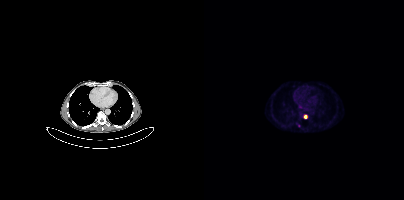
Coordinates are pixels of the whole 404×200 image, on the PET (right) panel. Small PSMA-avid foci (2 to 4 PET voxels across) near (center x, center y): (305, 116) (298, 125). Left: CT. Right: PSMA PET, same axial level, [68Ga]Ga-PSMA-11 tracer. Acquired on Siemens Biograph mCT Flow 20.